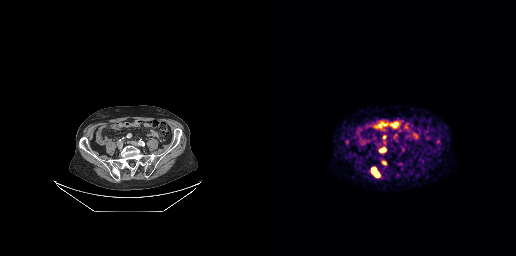
{"image_size":[516,256],"boxes_on":"pet_panel","coord_format":"x0,y0,x1,y1","lesion_bboxes":[[371,167,379,177],[379,147,386,152],[381,160,386,165]],"small_foci_centers":[[384,136],[438,141]],"modality":"PSMA PET/CT","view":"axial","tracer":"68Ga"}